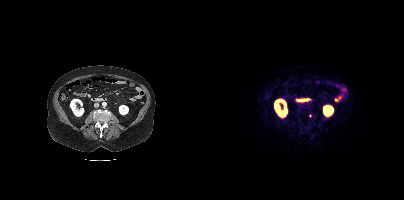
Left: CT. Right: PSMA PET, same axial level, 68Ga-PSMA tracer. Acquired on Siemens Biograph mCT Flow 20. Slice position z = 509 mm. PET matrix 200×200, 4.1 mm in-plane voxel size. Only PSMA-avid lesion pieces thinner than 2 PET voxels on this slice (not listed).